Technique: Left: CT. Right: PSMA PET, same axial level, 18F tracer. PET matrix 200×200, 4.1 mm in-plane voxel size.
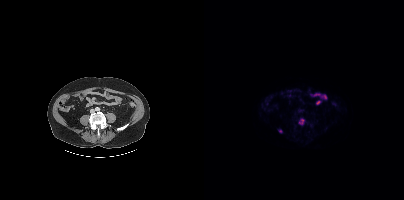
Findings: Coordinates are pixels of the whole 404×200 image, on the PET (right) panel. (showing 1 of 3 foci) Small PSMA-avid focus (2 to 4 PET voxels across) near (center x, center y): (302, 119).